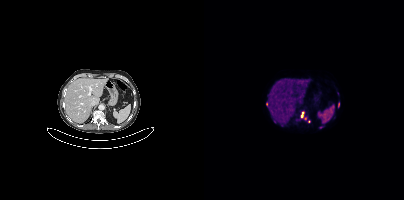
{"modality":"PSMA PET/CT","view":"axial","tracer":"68Ga-PSMA","image_size":[404,200],"boxes_on":"pet_panel","coord_format":"x0,y0,x1,y1","partial":true,"lesion_bboxes":[[301,111,306,120],[319,126,323,128],[338,102,339,107]],"small_foci_centers":[[266,103],[274,121]]}